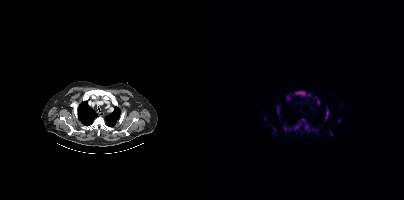
{"image_size":[404,200],"boxes_on":"pet_panel","coord_format":"x0,y0,x1,y1","partial":true,"lesion_bboxes":[[283,121,301,131],[295,91,306,96],[302,119,309,131],[325,108,328,120],[286,96,290,99],[317,100,319,104],[273,127,276,131],[277,105,278,110],[330,131,332,135]],"small_foci_centers":[[309,94],[339,120]],"modality":"PSMA PET/CT","view":"axial","tracer":"[18F]PSMA-1007"}